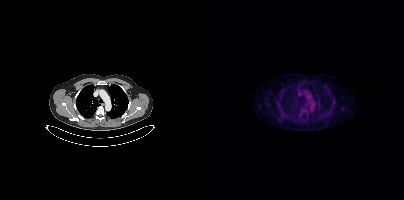
Negative for PSMA-avid disease on this slice.